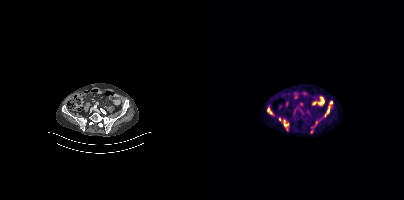
Left: CT. Right: PSMA PET, same axial level, 18F tracer. PET matrix 200×200, 4.1 mm in-plane voxel size.
Coordinates are pixels of the whole 404×200 image, on the PET (right) panel. PSMA-avid tumor lesion bounding boxes:
| # | x0 | y0 | x1 | y1 |
|---|---|---|---|---|
| 1 | 283 | 122 | 289 | 130 |
| 2 | 267 | 107 | 272 | 114 |
| 3 | 327 | 106 | 330 | 113 |
Small PSMA-avid foci (2 to 4 PET voxels across) near (center x, center y): (331, 103); (279, 119).